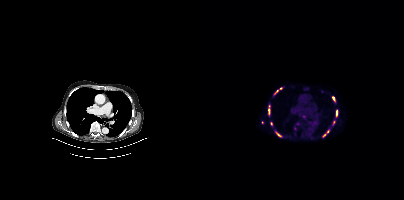
Two-panel axial: CT | PSMA PET, 68Ga-PSMA tracer. PET matrix 200×200, 4.1 mm in-plane voxel size.
Coordinates are pixels of the whole 404×200 image, on the PET (right) panel. PSMA-avid tumor lesion bounding boxes (partial; 2 more foci not listed):
| # | x0 | y0 | x1 | y1 |
|---|---|---|---|---|
| 1 | 268 | 105 | 270 | 114 |
| 2 | 323 | 130 | 329 | 136 |
| 3 | 336 | 110 | 337 | 115 |
Small PSMA-avid foci (2 to 4 PET voxels across) near (center x, center y): (303, 116); (333, 98); (276, 91); (271, 123); (278, 135); (280, 88).